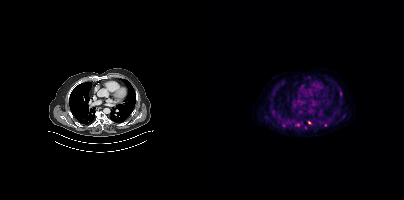
{"modality":"PSMA PET/CT","view":"axial","tracer":"18F","image_size":[404,200],"boxes_on":"pet_panel","coord_format":"x0,y0,x1,y1","partial":true,"lesion_bboxes":[[307,121,311,124],[340,91,341,95]],"small_foci_centers":[[298,124],[325,125]]}